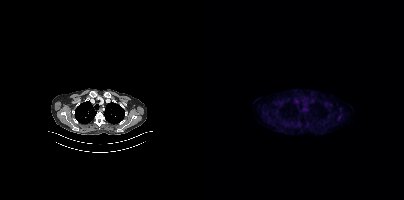
Paired axial CT (left) and PSMA PET (right), 18F-PSMA tracer. Acquired on Siemens Biograph mCT Flow 20. Slice 317 of 389. Coordinates are pixels of the whole 404×200 image, on the PET (right) panel. Small PSMA-avid focus (2 to 4 PET voxels across) near (center x, center y): (339, 117).